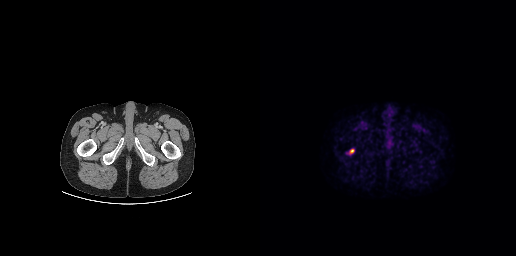
Technique: Paired axial CT (left) and PSMA PET (right), 18F tracer.
Findings: Coordinates are pixels of the whole 516×256 image, on the PET (right) panel. PSMA-avid tumor lesion bounding box (x0,y0,x1,y1): [349,149,354,154].